Left: CT. Right: PSMA PET, same axial level, [18F]PSMA-1007 tracer. Slice position z = -2 mm. PET matrix 200×200, 4.1 mm in-plane voxel size.
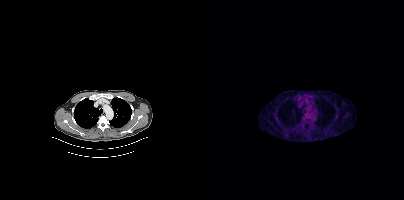
This slice has no annotated PSMA-avid lesion.